Technique: Paired axial CT (left) and PSMA PET (right), 68Ga tracer. PET matrix 256×256, 2.7 mm in-plane voxel size.
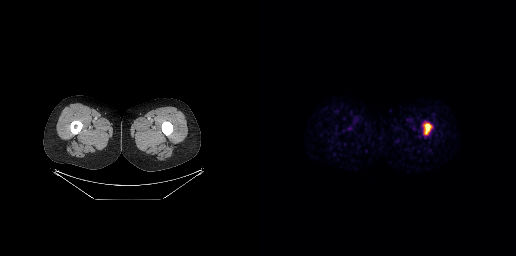
Findings: Coordinates are pixels of the whole 516×256 image, on the PET (right) panel. PSMA-avid tumor lesion bounding box (x0, y0)-(x1, y1): (424, 123)-(431, 134).